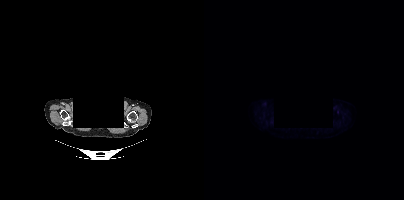
A rectangular block over the head has been blanked out for de-identification. Left: CT. Right: PSMA PET, same axial level, 18F-PSMA tracer. Slice 339 of 383. PET matrix 200×200, 4.1 mm in-plane voxel size. Negative for PSMA-avid disease on this slice.